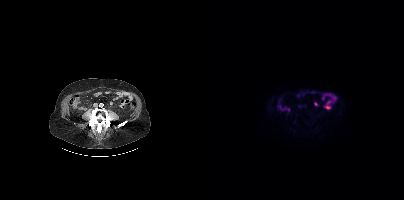
{"modality":"PSMA PET/CT","view":"axial","tracer":"18F","image_size":[404,200],"boxes_on":"pet_panel","coord_format":"x0,y0,x1,y1","psma_avid_lesions":false}